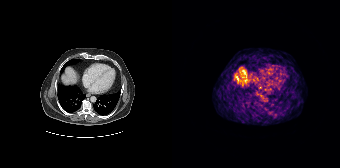
Negative for PSMA-avid disease on this slice.